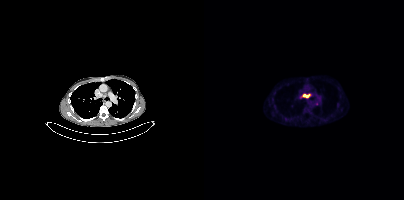
Coordinates are pixels of the whole 404×200 image, on the PET (right) panel. PSMA-avid tumor lesion bounding box (x0,y0,x1,y1): [299,94,309,98]. Small PSMA-avid focus (2 to 4 PET voxels across) near (center x, center y): (316, 103).